modality: PSMA PET/CT | tracer: 18F-PSMA | view: axial | PET matrix: 200×200
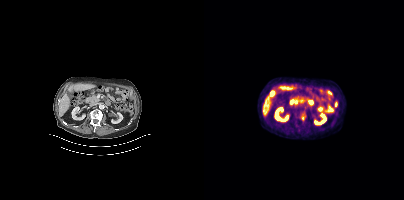
Coordinates are pixels of the whole 404×200 image, on the PET (right) panel. Small PSMA-avid focus (2 to 4 PET voxels across) near (center x, center y): (303, 117).